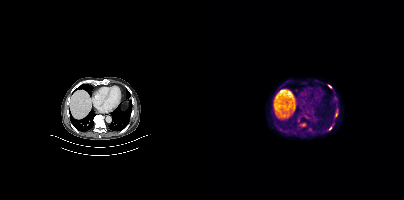
{"modality":"PSMA PET/CT","view":"axial","tracer":"18F","image_size":[404,200],"boxes_on":"pet_panel","coord_format":"x0,y0,x1,y1","lesion_bboxes":[],"small_foci_centers":[[329,86],[336,115],[303,124],[330,128]]}